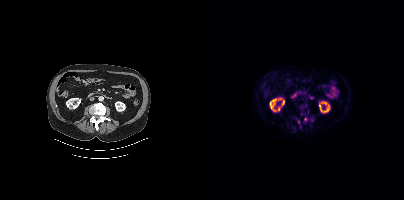
modality: PSMA PET/CT | tracer: 18F-PSMA | view: axial
Coordinates are pixels of the whole 404×200 image, on the PET (right) panel. (showing 1 of 2 foci) Small PSMA-avid focus (2 to 4 PET voxels across) near (center x, center y): (305, 119).